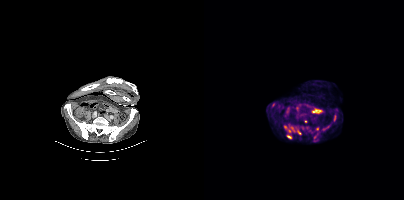
Paired axial CT (left) and PSMA PET (right), [18F]PSMA-1007 tracer. Slice 112 of 403. PET matrix 200×200, 4.1 mm in-plane voxel size. Coordinates are pixels of the whole 404×200 image, on the PET (right) panel. PSMA-avid tumor lesion bounding boxes (x0,y0,x1,y1): [289,127,301,134]; [324,125,329,130]; [287,135,292,138]; [334,115,336,121]. Small PSMA-avid foci (2 to 4 PET voxels across) near (center x, center y): (273, 104); (317, 128); (305, 121); (285, 126); (314, 137).